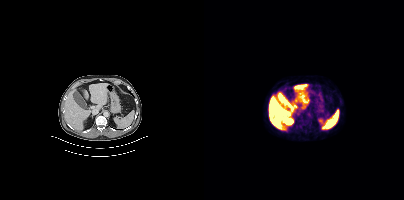
No PSMA-avid tumor lesions on this slice.